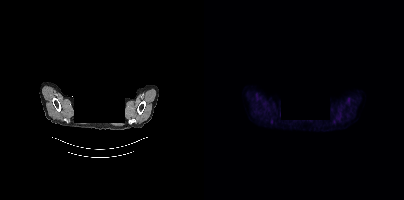
Findings: Negative for PSMA-avid disease on this slice.
- Two-panel axial: CT | PSMA PET, [18F]PSMA-1007 tracer
- acquired on Siemens Biograph mCT Flow 20
- slice 365 of 409
- the face region was removed for patient privacy by blanking a rectangle over the head